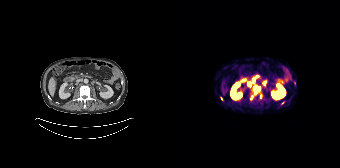
Technique: Left: CT. Right: PSMA PET, same axial level, 68Ga-PSMA tracer. slice 71 of 165. PET matrix 168×168, 4.1 mm in-plane voxel size.
Findings: Coordinates are pixels of the whole 340×168 image, on the PET (right) panel. PSMA-avid tumor lesion bounding boxes (x1, y1, x2, y2): x1=263 y1=81 x2=266 y2=85 | x1=256 y1=86 x2=260 y2=90 | x1=260 y1=94 x2=262 y2=98 | x1=280 y1=101 x2=284 y2=104 | x1=254 y1=87 x2=255 y2=91. Small PSMA-avid foci (2 to 4 PET voxels across) near (center x, center y): (251, 98) | (248, 83) | (253, 79) | (221, 98).